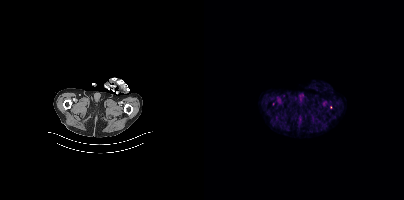
Only PSMA-avid lesion pieces thinner than 2 PET voxels on this slice (not listed).